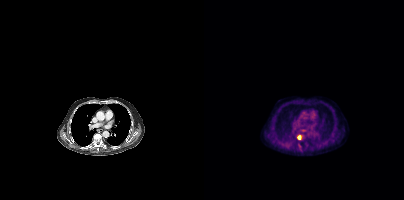
Coordinates are pixels of the whole 404×200 image, on the PET (right) panel. PSMA-avid tumor lesion bounding boxes (partial; 1 more focus not listed):
| # | x0 | y0 | x1 | y1 |
|---|---|---|---|---|
| 1 | 297 | 135 | 301 | 139 |
Two-panel axial: CT | PSMA PET, [18F]PSMA-1007 tracer. PET matrix 200×200, 4.1 mm in-plane voxel size.